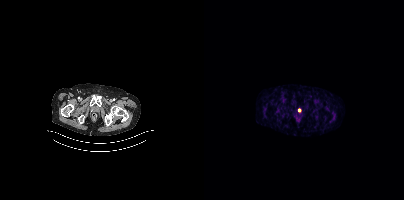
{"modality":"PSMA PET/CT","view":"axial","tracer":"68Ga-PSMA","image_size":[404,200],"boxes_on":"pet_panel","coord_format":"x0,y0,x1,y1","psma_avid_lesions":false}